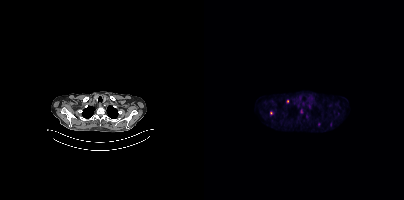
Coordinates are pixels of the whole 404×200 image, on the PET (right) panel. Small PSMA-avid foci (2 to 4 PET voxels across) near (center x, center y): (271, 112) / (319, 124) / (287, 101) / (301, 111).
modality: PSMA PET/CT | tracer: [18F]PSMA-1007 | view: axial | PET matrix: 200×200